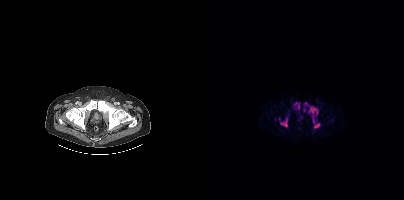
Technique: Left: CT. Right: PSMA PET, same axial level, 18F-PSMA tracer. slice 145 of 508. PET matrix 200×200, 4.1 mm in-plane voxel size.
Findings: Coordinates are pixels of the whole 404×200 image, on the PET (right) panel. (showing 7 of 9 foci) PSMA-avid tumor lesion bounding boxes (x0, y0)-(x1, y1): (309, 106)-(318, 114) / (280, 119)-(287, 126) / (293, 103)-(296, 109) / (314, 123)-(319, 127) / (312, 116)-(315, 120) / (303, 105)-(305, 110). Small PSMA-avid focus (2 to 4 PET voxels across) near (center x, center y): (305, 102).